modality: PSMA PET/CT | tracer: 18F | view: axial
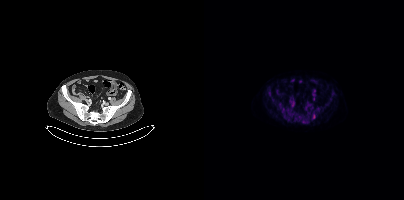
Coordinates are pixels of the whole 404×200 image, on the PET (right) panel. PSMA-avid tumor lesion bounding box (x1, y1, x2, y2): x1=313 y1=114 x2=315 y2=118.